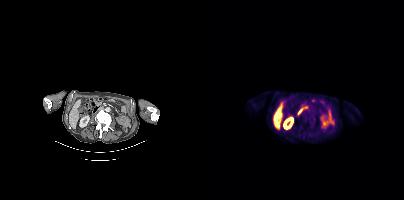
Technique: Two-panel axial: CT | PSMA PET, 18F tracer. acquired on Siemens Biograph mCT Flow 20. PET matrix 200×200, 4.1 mm in-plane voxel size.
Findings: Negative for PSMA-avid disease on this slice.